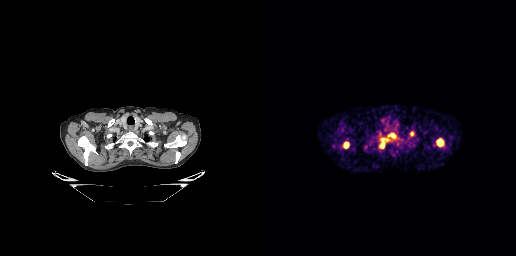
modality: PSMA PET/CT | tracer: 68Ga-PSMA | view: axial
Coordinates are pixels of the whole 516×256 image, on the PET (right) panel. PSMA-avid tumor lesion bounding boxes (x0,y0,x1,y1): [343,142,349,148]; [437,140,442,145]; [410,131,413,136]; [380,143,384,147]; [391,133,394,137]. Small PSMA-avid focus (2 to 4 PET voxels across) near (center x, center y): (385, 139).